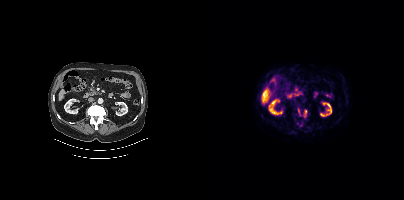
Paired axial CT (left) and PSMA PET (right), 18F tracer. Slice 212 of 454. PET matrix 200×200, 4.1 mm in-plane voxel size.
Coordinates are pixels of the whole 404×200 image, on the PET (right) panel. PSMA-avid tumor lesion bounding boxes:
| # | x0 | y0 | x1 | y1 |
|---|---|---|---|---|
| 1 | 304 | 110 | 307 | 116 |
| 2 | 298 | 109 | 300 | 115 |